Paired axial CT (left) and PSMA PET (right), 18F-PSMA tracer. Acquired on Siemens Biograph mCT Flow 20. Slice 31 of 415.
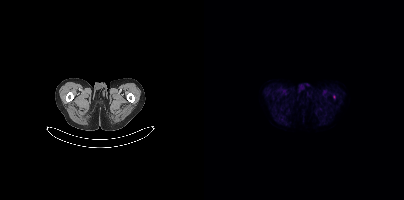
No PSMA-avid tumor lesions on this slice.